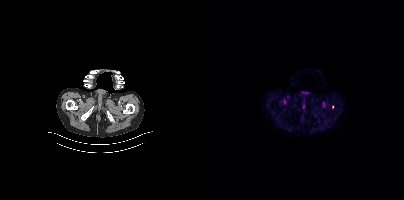
{"modality":"PSMA PET/CT","view":"axial","tracer":"[18F]PSMA-1007","image_size":[404,200],"boxes_on":"pet_panel","coord_format":"x0,y0,x1,y1","lesion_bboxes":[],"small_foci_centers":[[332,106]]}